Technique: Paired axial CT (left) and PSMA PET (right), [18F]PSMA-1007 tracer.
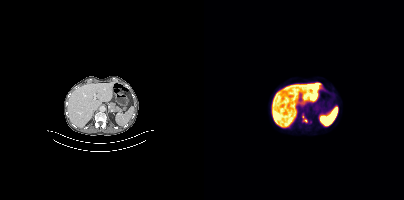
Findings: Coordinates are pixels of the whole 404×200 image, on the PET (right) panel. PSMA-avid tumor lesion bounding box (x1, y1, x2, y2): x1=302 y1=115 x2=307 y2=122.